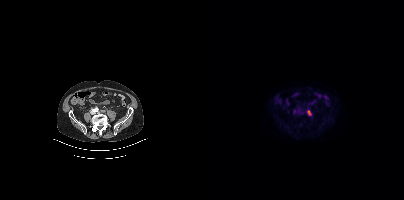
Two-panel axial: CT | PSMA PET, 18F-PSMA tracer. Slice 126 of 383.
Coordinates are pixels of the whole 404×200 image, on the PET (right) panel. PSMA-avid tumor lesion bounding boxes:
| # | x0 | y0 | x1 | y1 |
|---|---|---|---|---|
| 1 | 307 | 110 | 311 | 115 |